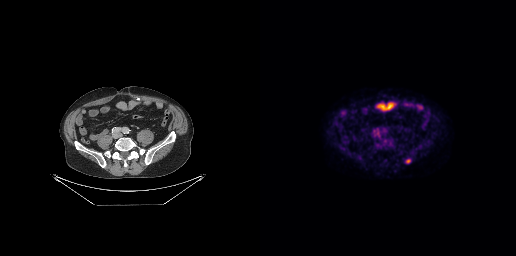
Coordinates are pixels of the whole 516×256 image, on the PET (right) panel. PSMA-avid tumor lesion bounding box (x0, y0)-(x1, y1): (406, 159)-(410, 162).